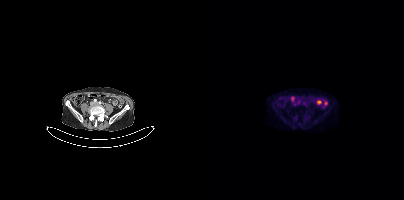
No tumor lesions annotated on this slice.